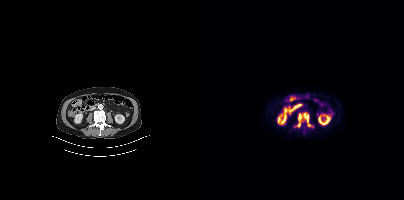
Technique: Two-panel axial: CT | PSMA PET, 18F tracer. slice 210 of 466. PET matrix 200×200, 4.1 mm in-plane voxel size.
Findings: Coordinates are pixels of the whole 404×200 image, on the PET (right) panel. PSMA-avid tumor lesion bounding box (x0,y0,x1,y1): [298,113,310,127].